modality: PSMA PET/CT | tracer: 68Ga | view: axial
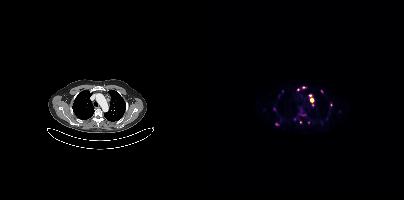
Coordinates are pixels of the whole 404×200 image, on the PET (right) panel. (showing 11 of 14 foci) PSMA-avid tumor lesion bounding box (x0, y0)-(x1, y1): (310, 98)-(313, 102). Small PSMA-avid foci (2 to 4 PET voxels across) near (center x, center y): (301, 114) | (303, 87) | (331, 104) | (282, 91) | (322, 91) | (274, 109) | (310, 95) | (312, 104) | (297, 89) | (276, 124).